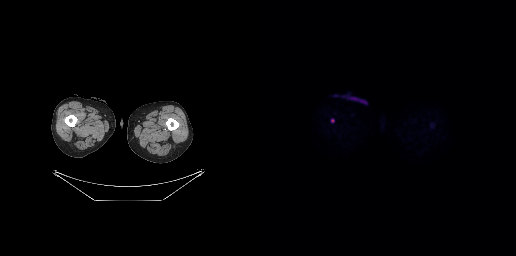
Technique: Left: CT. Right: PSMA PET, same axial level, [18F]PSMA-1007 tracer.
Findings: No PSMA-avid tumor lesions on this slice.